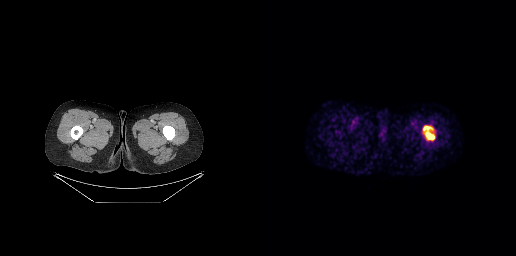
Coordinates are pixels of the whole 516×256 image, on the PET (right) panel. PSMA-avid tumor lesion bounding boxes:
| # | x0 | y0 | x1 | y1 |
|---|---|---|---|---|
| 1 | 423 | 126 | 434 | 139 |
Paired axial CT (left) and PSMA PET (right), 68Ga-PSMA tracer. Acquired on GE Discovery 690. Slice position z = -1045 mm.